Paired axial CT (left) and PSMA PET (right), 18F-PSMA tracer. Slice 361 of 433. PET matrix 200×200, 4.1 mm in-plane voxel size.
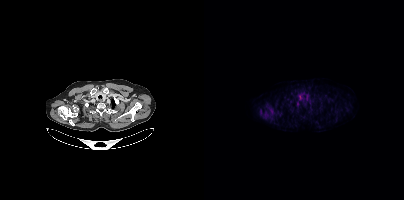
No PSMA-avid tumor lesions on this slice.